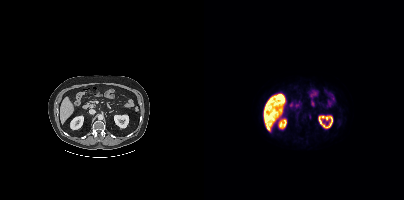
No PSMA-avid tumor lesions on this slice. Two-panel axial: CT | PSMA PET, 18F tracer. Slice 196 of 417.